modality: PSMA PET/CT | tracer: [18F]PSMA-1007 | view: axial
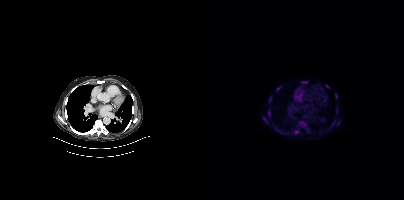
Coordinates are pixels of the whole 404×200 image, on the PET (right) panel. (showing 7 of 8 foci) PSMA-avid tumor lesion bounding boxes (x0,y0,x1,y1): [299,120,306,128] [268,110,270,116] [269,96,271,102] [263,117,267,122] [302,82,307,83] [277,86,281,90] [335,94,337,98].